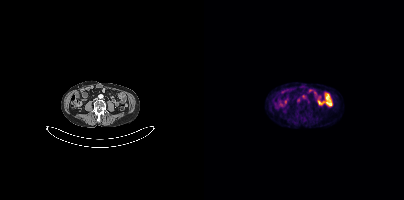
No tumor lesions annotated on this slice.